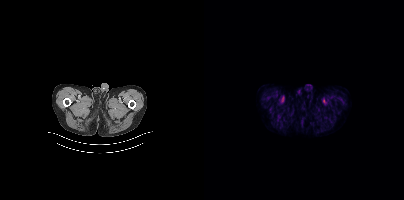
{"image_size":[404,200],"boxes_on":"pet_panel","coord_format":"x0,y0,x1,y1","psma_avid_lesions":false,"modality":"PSMA PET/CT","view":"axial","tracer":"18F"}